Two-panel axial: CT | PSMA PET, 18F-PSMA tracer. Slice 295 of 415.
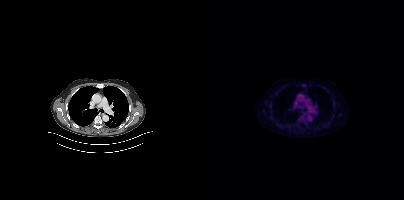
No PSMA-avid tumor lesions on this slice.